Paired axial CT (left) and PSMA PET (right), 18F tracer. PET matrix 256×256, 2.7 mm in-plane voxel size.
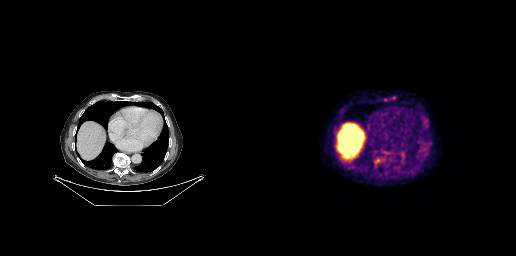
Coordinates are pixels of the whole 516×256 image, on the PET (right) panel. PSMA-avid tumor lesion bounding boxes (x0,y0,x1,y1): [374,157,381,165]; [424,118,428,125]; [391,96,395,99].